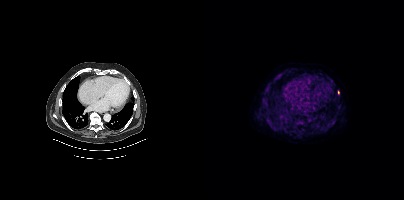
Coordinates are pixels of the whole 404×200 image, on the PET (right) panel. Small PSMA-avid focus (2 to 4 PET voxels across) near (center x, center y): (338, 92).